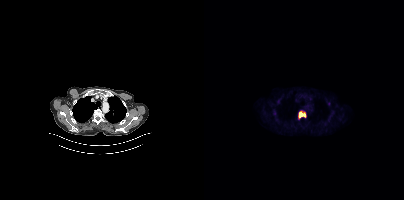
- Left: CT. Right: PSMA PET, same axial level, 18F-PSMA tracer
- acquired on Siemens Biograph mCT Flow 20
- slice 325 of 421
- PET matrix 200×200, 4.1 mm in-plane voxel size
Findings: Coordinates are pixels of the whole 404×200 image, on the PET (right) panel. PSMA-avid tumor lesion bounding box (x1, y1, x2, y2): x1=298 y1=110 x2=306 y2=118.